Left: CT. Right: PSMA PET, same axial level, 18F tracer. Slice position z = -1008 mm. PET matrix 200×200, 4.1 mm in-plane voxel size.
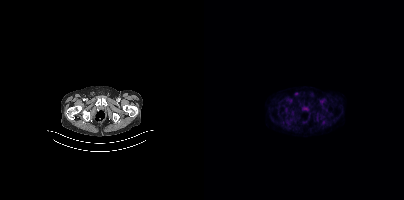
Negative for PSMA-avid disease on this slice.